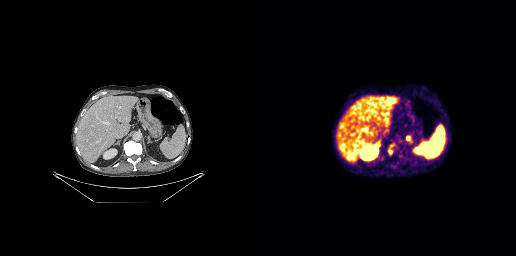
Paired axial CT (left) and PSMA PET (right), [68Ga]Ga-PSMA-11 tracer. Acquired on GE Discovery 690. PET matrix 256×256, 2.7 mm in-plane voxel size.
Coordinates are pixels of the whole 516×256 image, on the PET (right) panel. PSMA-avid tumor lesion bounding boxes:
| # | x0 | y0 | x1 | y1 |
|---|---|---|---|---|
| 1 | 406 | 136 | 409 | 140 |
Small PSMA-avid foci (2 to 4 PET voxels across) near (center x, center y): (390, 151); (378, 143).